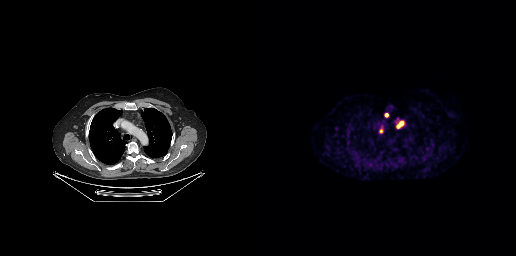
Coordinates are pixels of the whole 516×256 image, on the PET (right) panel. PSMA-avid tumor lesion bounding boxes (x1, y1, x2, y2): x1=397 y1=121 x2=403 y2=127 | x1=384 y1=113 x2=388 y2=117. Small PSMA-avid focus (2 to 4 PET voxels across) near (center x, center y): (380, 131). Two-panel axial: CT | PSMA PET, 18F-PSMA tracer. Acquired on GE Discovery 690.